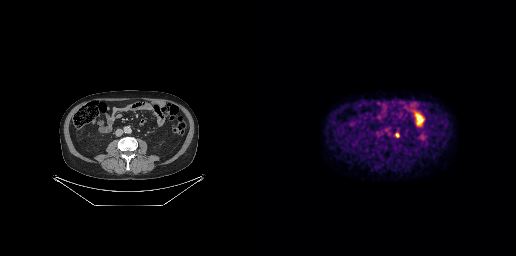
Paired axial CT (left) and PSMA PET (right), [18F]PSMA-1007 tracer. Slice 114 of 263. PET matrix 256×256, 2.7 mm in-plane voxel size. Coordinates are pixels of the whole 516×256 image, on the PET (right) panel. Small PSMA-avid focus (2 to 4 PET voxels across) near (center x, center y): (396, 135).